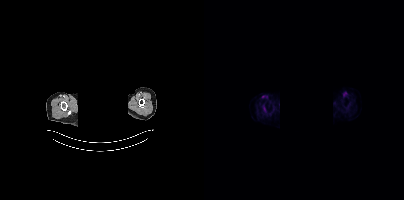
{"modality":"PSMA PET/CT","view":"axial","tracer":"[18F]PSMA-1007","image_size":[404,200],"boxes_on":"pet_panel","coord_format":"x0,y0,x1,y1","psma_avid_lesions":false,"deidentification":"head region blacked out before release"}